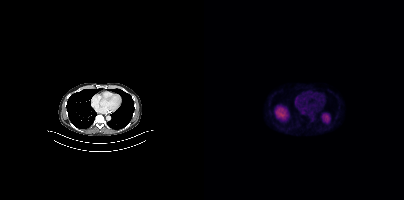
{"modality":"PSMA PET/CT","view":"axial","tracer":"[18F]PSMA-1007","image_size":[404,200],"boxes_on":"pet_panel","coord_format":"x0,y0,x1,y1","psma_avid_lesions":false}